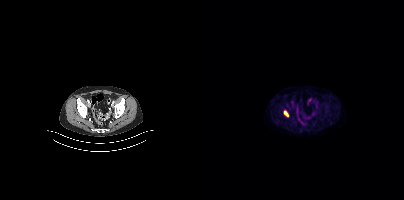
Two-panel axial: CT | PSMA PET, 18F-PSMA tracer. Coordinates are pixels of the whole 404×200 image, on the PET (right) panel. PSMA-avid tumor lesion bounding box (x0,y0,x1,y1): [284,111,288,116].